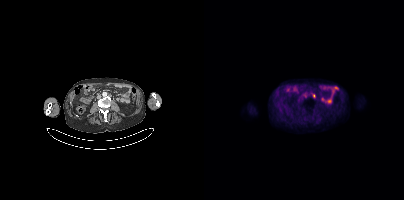
Two-panel axial: CT | PSMA PET, 18F-PSMA tracer. PET matrix 200×200, 4.1 mm in-plane voxel size. Coordinates are pixels of the whole 404×200 image, on the PET (right) panel. Small PSMA-avid focus (2 to 4 PET voxels across) near (center x, center y): (314, 95).